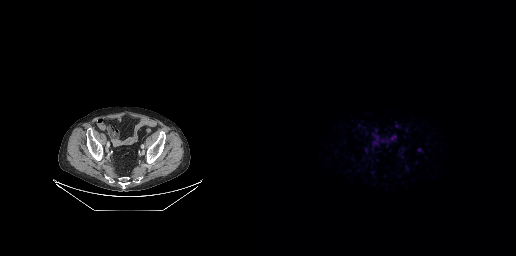
Findings: Only PSMA-avid lesion pieces thinner than 2 PET voxels on this slice (not listed).
- Paired axial CT (left) and PSMA PET (right), [68Ga]Ga-PSMA-11 tracer
- acquired on GE Discovery 690
- PET matrix 256×256, 2.7 mm in-plane voxel size